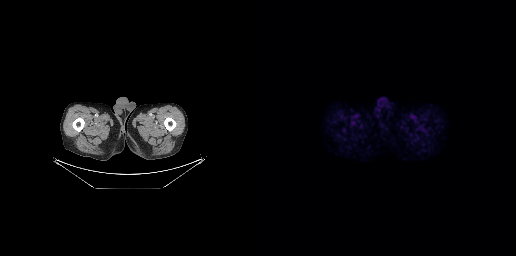
Negative for PSMA-avid disease on this slice.